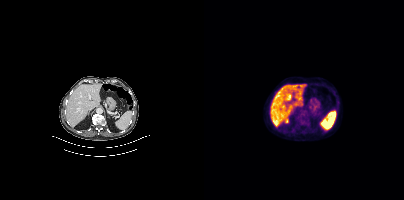
{"modality":"PSMA PET/CT","view":"axial","tracer":"18F","image_size":[404,200],"boxes_on":"pet_panel","coord_format":"x0,y0,x1,y1","psma_avid_lesions":false}